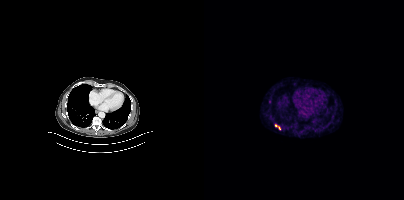
Findings: Coordinates are pixels of the whole 404×200 image, on the PET (right) panel. PSMA-avid tumor lesion bounding box (x0, y0)-(x1, y1): (275, 124)-(280, 129).
Technique: Paired axial CT (left) and PSMA PET (right), 68Ga-PSMA tracer. PET matrix 200×200, 4.1 mm in-plane voxel size.